Two-panel axial: CT | PSMA PET, [18F]PSMA-1007 tracer. Acquired on Siemens Biograph mCT Flow 20. PET matrix 200×200, 4.1 mm in-plane voxel size.
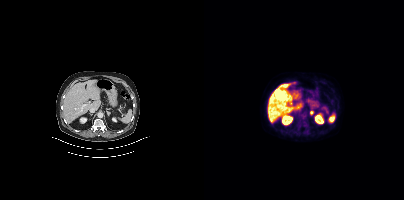
Coordinates are pixels of the whole 404×200 image, on the PET (right) panel. Small PSMA-avid focus (2 to 4 PET voxels across) near (center x, center y): (311, 112).